- Paired axial CT (left) and PSMA PET (right), 68Ga-PSMA tracer
- acquired on GE Discovery 690
- slice 84 of 263
- PET matrix 256×256, 2.7 mm in-plane voxel size
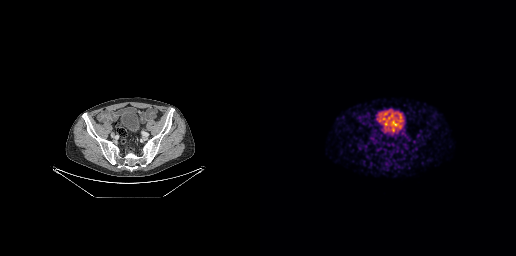
Findings: No tumor lesions annotated on this slice.